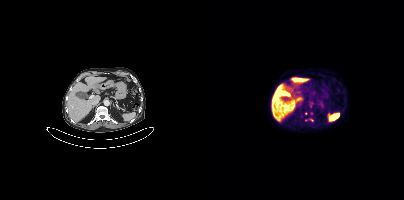
Coordinates are pixels of the whole 404×200 image, on the PET (right) panel. (showing 2 of 3 foci) Small PSMA-avid foci (2 to 4 PET voxels across) near (center x, center y): (312, 120) | (305, 113).
modality: PSMA PET/CT | tracer: 18F | view: axial